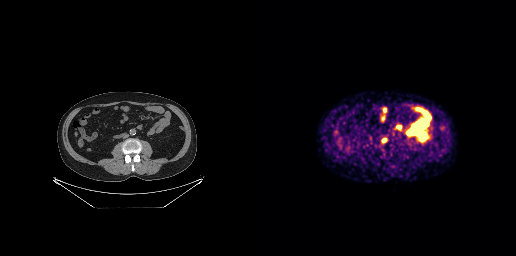
Findings: Coordinates are pixels of the whole 516×256 image, on the PET (right) panel. PSMA-avid tumor lesion bounding box (x1, y1, x2, y2): x1=382 y1=138 x2=386 y2=141.
Technique: Paired axial CT (left) and PSMA PET (right), [68Ga]Ga-PSMA-11 tracer. PET matrix 256×256, 2.7 mm in-plane voxel size.